modality: PSMA PET/CT | tracer: 18F-PSMA | view: axial
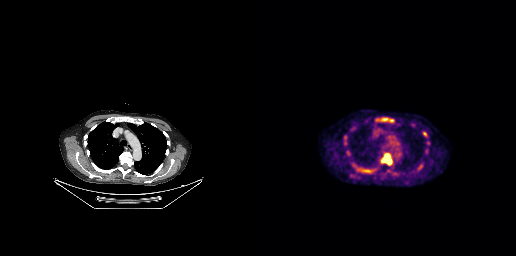
Coordinates are pixels of the whole 516×256 image, on the PET (right) panel. PSMA-avid tumor lesion bounding boxes (x0, y0)-(x1, y1): (381, 153)-(392, 165); (383, 118)-(387, 120). Small PSMA-avid focus (2 to 4 PET voxels across) near (center x, center y): (391, 120).